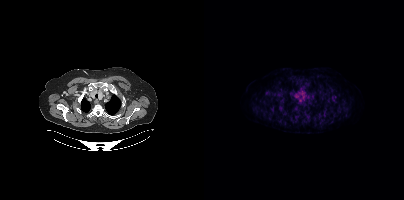
Coordinates are pixels of the whole 404×200 image, on the PET (right) panel. Small PSMA-avid foci (2 to 4 PET voxels across) near (center x, center y): (332, 97) | (335, 97).